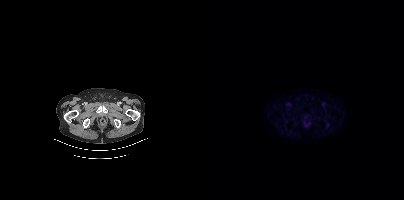
{"modality":"PSMA PET/CT","view":"axial","tracer":"18F","image_size":[404,200],"boxes_on":"pet_panel","coord_format":"x0,y0,x1,y1","psma_avid_lesions":false}